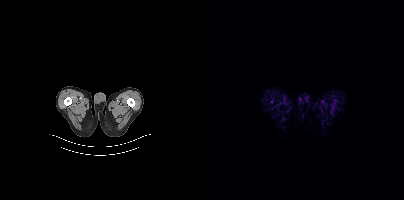
{"modality":"PSMA PET/CT","view":"axial","tracer":"18F-PSMA","image_size":[404,200],"boxes_on":"pet_panel","coord_format":"x0,y0,x1,y1","psma_avid_lesions":false}